Left: CT. Right: PSMA PET, same axial level, [18F]PSMA-1007 tracer. PET matrix 168×168, 4.1 mm in-plane voxel size.
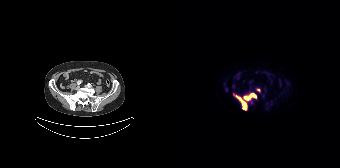
Coordinates are pixels of the whole 340×168 image, on the PET (right) panel. PSMA-avid tumor lesion bounding boxes:
| # | x0 | y0 | x1 | y1 |
|---|---|---|---|---|
| 1 | 233 | 92 | 256 | 110 |
| 2 | 256 | 89 | 260 | 91 |